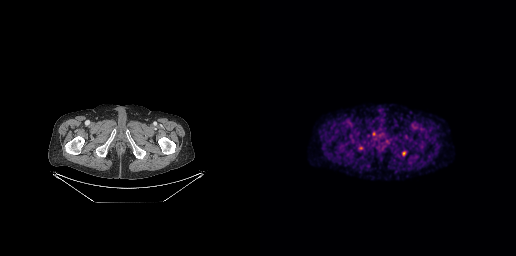
- Left: CT. Right: PSMA PET, same axial level, [18F]PSMA-1007 tracer
Findings: Coordinates are pixels of the whole 516×256 image, on the PET (right) panel. Small PSMA-avid foci (2 to 4 PET voxels across) near (center x, center y): (404, 153); (361, 147).